modality: PSMA PET/CT | tracer: 18F | view: axial | PET matrix: 168×168
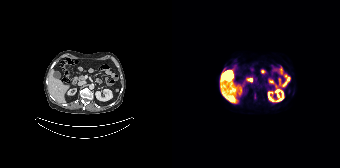
Coordinates are pixels of the whole 340×168 image, on the PET (right) panel. PSMA-avid tumor lesion bounding box (x0,y0,x1,y1): [229,96,234,100].